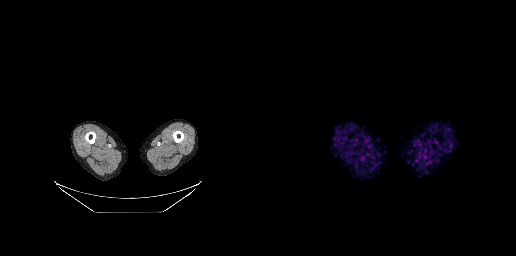
modality: PSMA PET/CT | tracer: 68Ga | view: axial
No tumor lesions annotated on this slice.